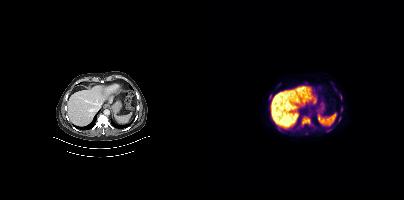
Coordinates are pixels of the whole 404×200 image, on the PET (right) panel. PSMA-avid tumor lesion bounding boxes (x0,y0,x1,y1): [302,116,310,126]; [269,94,271,99]; [341,106,342,112]; [338,117,341,121]; [340,95,341,99]. Small PSMA-avid foci (2 to 4 PET voxels across) near (center x, center y): (313, 128); (327, 130); (282, 131).